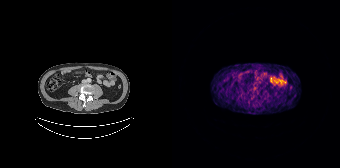
This slice has no annotated PSMA-avid lesion.